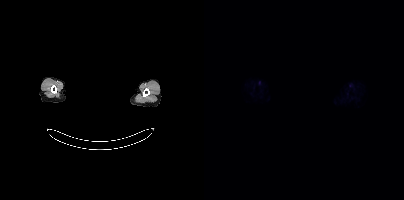
{"modality":"PSMA PET/CT","view":"axial","tracer":"18F","image_size":[404,200],"boxes_on":"pet_panel","coord_format":"x0,y0,x1,y1","psma_avid_lesions":false,"de-identification":"face masked with black rectangle"}